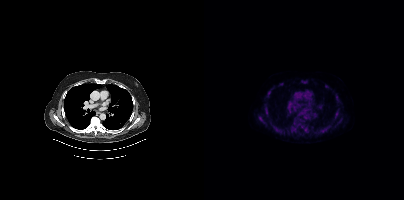
Paired axial CT (left) and PSMA PET (right), [18F]PSMA-1007 tracer. Coordinates are pixels of the whole 404×200 image, on the PET (right) panel. (showing 15 of 16 foci) PSMA-avid tumor lesion bounding boxes (x0,y0,x1,y1): [295,119,302,125] [273,126,280,132] [321,127,328,132] [291,127,295,132] [335,110,339,116] [303,126,308,131] [258,117,263,121] [302,80,306,83] [264,108,268,115] [269,119,272,125]. Small PSMA-avid foci (2 to 4 PET voxels across) near (center x, center y): (326, 86) (269, 91) (281, 84) (337, 96) (265, 103).